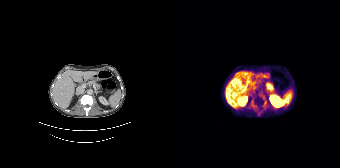
{"modality":"PSMA PET/CT","view":"axial","tracer":"68Ga-PSMA","image_size":[340,168],"boxes_on":"pet_panel","coord_format":"x0,y0,x1,y1","psma_avid_lesions":false}